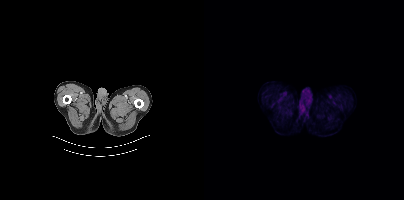
Findings: No tumor lesions annotated on this slice.
Technique: Paired axial CT (left) and PSMA PET (right), 18F tracer. slice 42 of 442. PET matrix 200×200, 4.1 mm in-plane voxel size.